modality: PSMA PET/CT | tracer: [18F]PSMA-1007 | view: axial
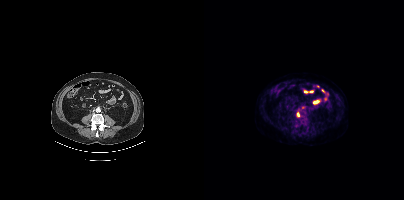
Coordinates are pixels of the whole 404×200 image, on the PET (right) panel. Small PSMA-avid foci (2 to 4 PET voxels across) near (center x, center y): (303, 107) / (297, 114).